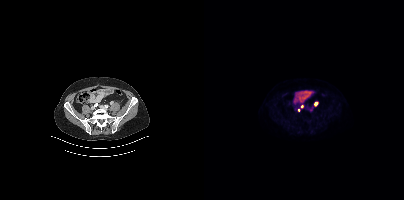
Coordinates are pixels of the whole 404×200 image, on the PET (right) panel. PSMA-avid tumor lesion bounding boxes:
| # | x0 | y0 | x1 | y1 |
|---|---|---|---|---|
| 1 | 314 | 101 | 318 | 106 |
Small PSMA-avid foci (2 to 4 PET voxels across) near (center x, center y): (302, 106); (298, 110).
Left: CT. Right: PSMA PET, same axial level, 18F tracer. Slice position z = -1445 mm.